modality: PSMA PET/CT | tracer: [18F]PSMA-1007 | view: axial | PET matrix: 200×200
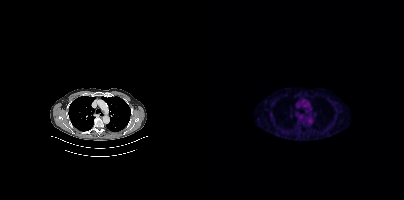
Only PSMA-avid lesion pieces thinner than 2 PET voxels on this slice (not listed).